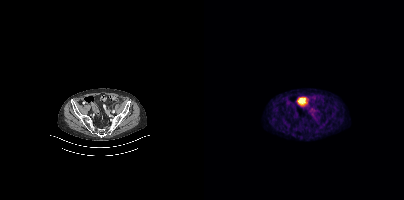
{"modality":"PSMA PET/CT","view":"axial","tracer":"68Ga","image_size":[404,200],"boxes_on":"pet_panel","coord_format":"x0,y0,x1,y1","lesion_bboxes":[],"small_foci_centers":[[314,110]]}